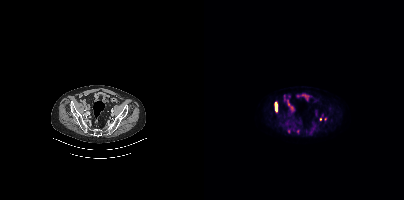
Findings: Coordinates are pixels of the whole 404×200 image, on the PET (right) panel. (showing 1 of 3 foci) PSMA-avid tumor lesion bounding box (x0, y0)-(x1, y1): (275, 102)-(277, 111).
- Two-panel axial: CT | PSMA PET, 18F tracer
- PET matrix 200×200, 4.1 mm in-plane voxel size